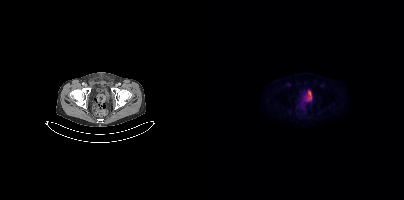
No PSMA-avid tumor lesions on this slice.